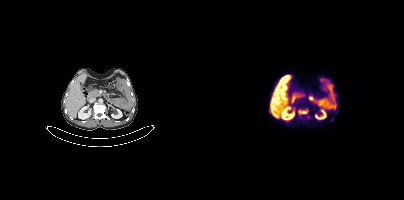
{"modality":"PSMA PET/CT","view":"axial","tracer":"[18F]PSMA-1007","image_size":[404,200],"boxes_on":"pet_panel","coord_format":"x0,y0,x1,y1","lesion_bboxes":[[298,110,307,113]]}